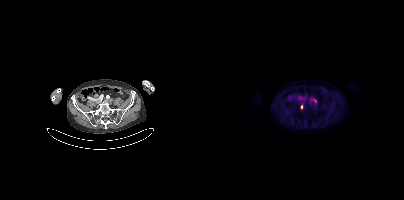
Coordinates are pixels of the whole 404×200 image, on the PET (right) panel. Small PSMA-avid foci (2 to 4 PET voxels across) near (center x, center y): (301, 106), (315, 100).